Left: CT. Right: PSMA PET, same axial level, [68Ga]Ga-PSMA-11 tracer.
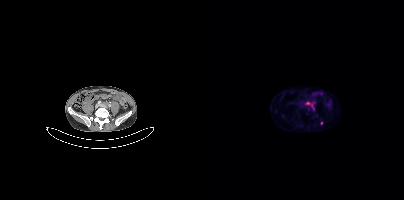
Coordinates are pixels of the whole 404×200 image, on the PET (right) panel. (showing 2 of 4 foci) PSMA-avid tumor lesion bounding box (x1, y1, x2, y2): x1=306 y1=102 x2=310 y2=104. Small PSMA-avid focus (2 to 4 PET voxels across) near (center x, center y): (321, 123).